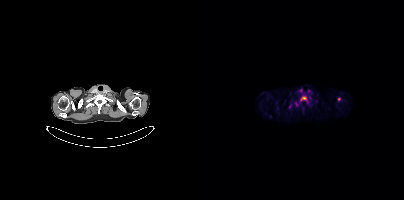
modality: PSMA PET/CT | tracer: 18F | view: axial
Coordinates are pixels of the whole 404×200 image, on the PET (right) panel. PSMA-avid tumor lesion bounding box (x1, y1, x2, y2): x1=300 y1=95 x2=308 y2=102. Small PSMA-avid foci (2 to 4 PET voxels across) near (center x, center y): (339, 99) | (296, 103) | (308, 90).